Two-panel axial: CT | PSMA PET, 18F-PSMA tracer. Acquired on Siemens Biograph mCT Flow 20. PET matrix 200×200, 4.1 mm in-plane voxel size.
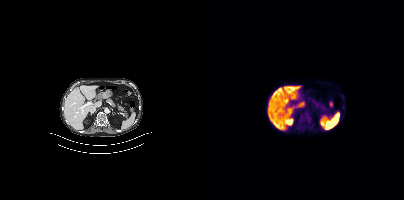
Coordinates are pixels of the whole 404×200 image, on the PET (right) panel. PSMA-avid tumor lesion bounding boxes:
| # | x0 | y0 | x1 | y1 |
|---|---|---|---|---|
| 1 | 305 | 116 | 311 | 122 |